modality: PSMA PET/CT | tracer: [18F]PSMA-1007 | view: axial | PET matrix: 200×200
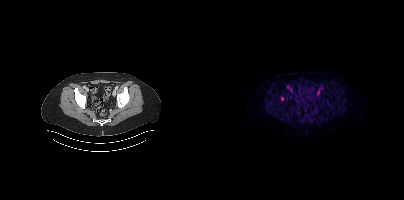
Coordinates are pixels of the whole 404×200 image, on the PET (right) panel. Small PSMA-avid focus (2 to 4 PET voxels across) near (center x, center y): (282, 98).